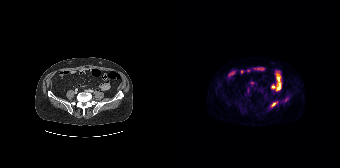
{"modality":"PSMA PET/CT","view":"axial","tracer":"[18F]PSMA-1007","image_size":[340,168],"boxes_on":"pet_panel","coord_format":"x0,y0,x1,y1","lesion_bboxes":[],"small_foci_centers":[[273,104],[286,99]]}